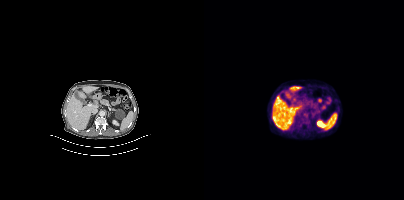
- Paired axial CT (left) and PSMA PET (right), 18F tracer
- slice 206 of 387
- PET matrix 200×200, 4.1 mm in-plane voxel size
Findings: This slice has no annotated PSMA-avid lesion.